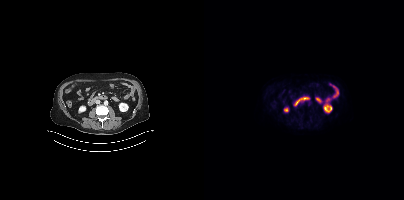
Technique: Two-panel axial: CT | PSMA PET, 18F tracer. acquired on Siemens Biograph mCT Flow 20.
Findings: No PSMA-avid tumor lesions on this slice.